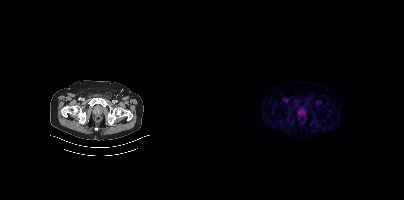
Negative for PSMA-avid disease on this slice. Two-panel axial: CT | PSMA PET, 18F tracer.